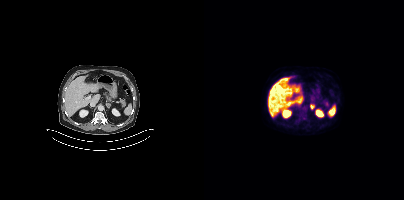
{"modality":"PSMA PET/CT","view":"axial","tracer":"[18F]PSMA-1007","image_size":[404,200],"boxes_on":"pet_panel","coord_format":"x0,y0,x1,y1","partial":true,"lesion_bboxes":[[310,104,314,109]]}